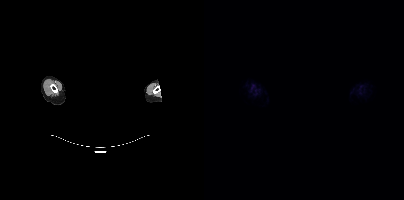
No PSMA-avid tumor lesions on this slice. Paired axial CT (left) and PSMA PET (right), [18F]PSMA-1007 tracer. PET matrix 200×200, 4.1 mm in-plane voxel size. Privacy masking over the head, with the pixels inside a rectangle set to black.